Paired axial CT (left) and PSMA PET (right), 18F tracer. Slice 12 of 444.
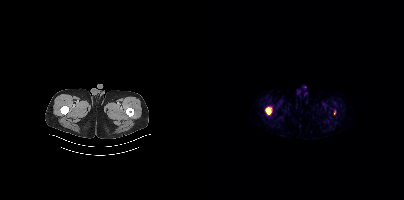
Coordinates are pixels of the whole 404×200 image, on the PET (right) panel. (showing 1 of 2 foci) PSMA-avid tumor lesion bounding box (x0, y0)-(x1, y1): (266, 107)-(271, 114).